- Two-panel axial: CT | PSMA PET, [68Ga]Ga-PSMA-11 tracer
- acquired on Siemens Biograph 64-4R TruePoint
- slice 137 of 195
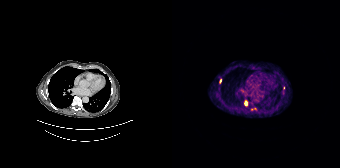
Findings: Coordinates are pixels of the whole 340×168 image, on the PET (right) panel. (showing 2 of 3 foci) Small PSMA-avid foci (2 to 4 PET voxels across) near (center x, center y): (245, 102) (220, 80).